Two-panel axial: CT | PSMA PET, [18F]PSMA-1007 tracer. Slice 185 of 299.
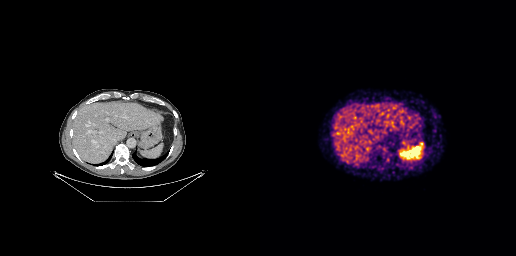
No PSMA-avid tumor lesions on this slice.